Left: CT. Right: PSMA PET, same axial level, 68Ga tracer. Acquired on Siemens Biograph 64-4R TruePoint. PET matrix 168×168, 4.1 mm in-plane voxel size.
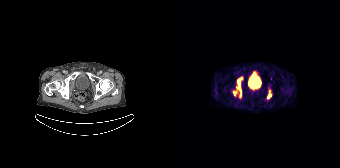
Coordinates are pixels of the whole 340×168 image, on the PET (right) panel. (showing 2 of 3 foci) PSMA-avid tumor lesion bounding boxes (x1, y1, x2, y2): x1=233 y1=79 x2=241 y2=97; x1=267 y1=90 x2=271 y2=98.